Paired axial CT (left) and PSMA PET (right), 18F-PSMA tracer. Slice 245 of 403.
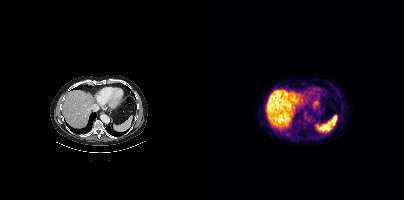
Negative for PSMA-avid disease on this slice.